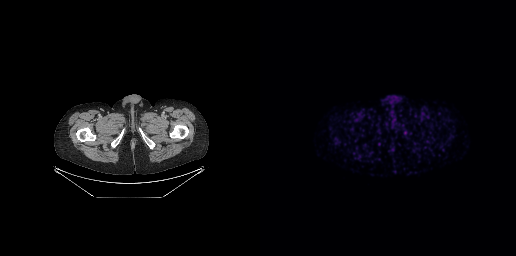
Findings: No PSMA-avid tumor lesions on this slice.
Technique: Paired axial CT (left) and PSMA PET (right), 68Ga tracer. acquired on GE Discovery 690. slice 65 of 299.